Two-panel axial: CT | PSMA PET, 18F tracer.
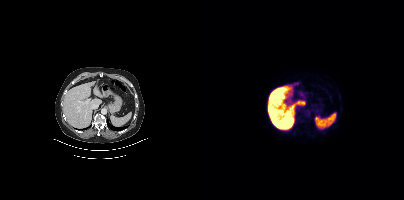
No PSMA-avid tumor lesions on this slice.